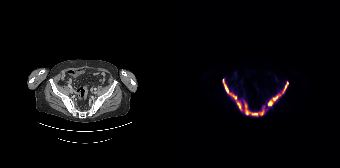
Findings: Coordinates are pixels of the whole 340×168 image, on the PET (right) panel. PSMA-avid tumor lesion bounding boxes (x0, y0)-(x1, y1): (222, 78)-(265, 116); (267, 81)-(288, 106).
- Paired axial CT (left) and PSMA PET (right), 18F-PSMA tracer
- slice position z = -1264 mm